modality: PSMA PET/CT | tracer: 18F-PSMA | view: axial | PET matrix: 256×256
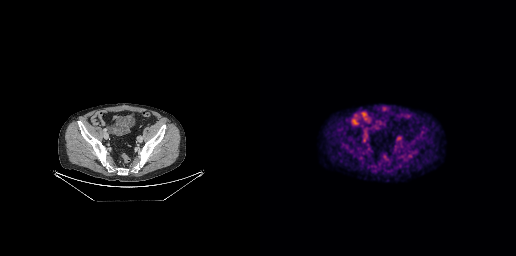
Coordinates are pixels of the whole 516×256 image, on the PET (right) panel. (showing 1 of 2 foci) PSMA-avid tumor lesion bounding box (x0,y0,x1,y1): [363,137,366,141].